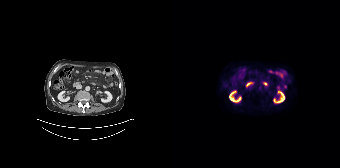
No tumor lesions annotated on this slice.